- Two-panel axial: CT | PSMA PET, 18F tracer
- acquired on Siemens Biograph mCT Flow 20
- slice position z = 498 mm
- PET matrix 200×200, 4.1 mm in-plane voxel size
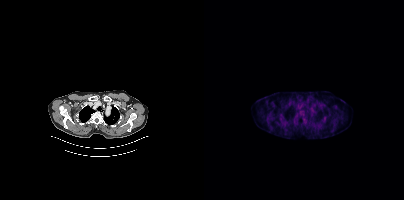
Findings: Negative for PSMA-avid disease on this slice.